Technique: Paired axial CT (left) and PSMA PET (right), 18F-PSMA tracer. slice position z = -1136 mm.
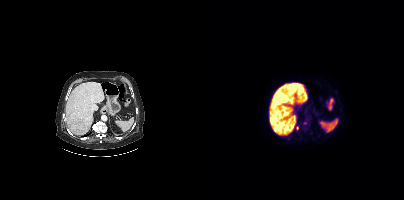
Findings: Coordinates are pixels of the whole 404×200 image, on the PET (right) panel. Small PSMA-avid foci (2 to 4 PET voxels across) near (center x, center y): (297, 128), (304, 122).